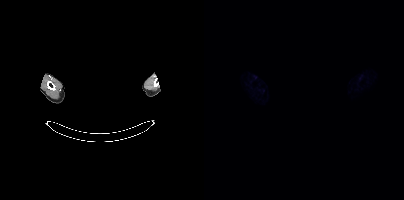
No PSMA-avid tumor lesions on this slice. The head region is masked for de-identification. Left: CT. Right: PSMA PET, same axial level, 18F-PSMA tracer. PET matrix 200×200, 4.1 mm in-plane voxel size.